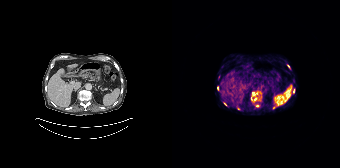
Technique: Paired axial CT (left) and PSMA PET (right), 68Ga tracer. slice 87 of 165.
Findings: Coordinates are pixels of the whole 340×168 image, on the PET (right) panel. Small PSMA-avid foci (2 to 4 PET voxels across) near (center x, center y): (238, 108), (224, 103), (293, 90), (217, 88), (288, 65).